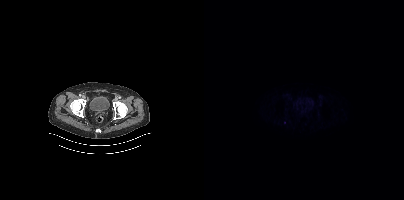
Paired axial CT (left) and PSMA PET (right), 18F tracer. Acquired on Siemens Biograph mCT Flow 20. Slice 84 of 395. PET matrix 200×200, 4.1 mm in-plane voxel size. This slice has no annotated PSMA-avid lesion.